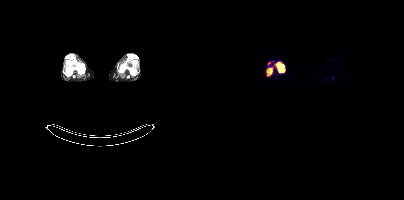
Technique: Left: CT. Right: PSMA PET, same axial level, 18F-PSMA tracer. acquired on Siemens Biograph mCT Flow 20. slice position z = -1413 mm.
Findings: Coordinates are pixels of the whole 404×200 image, on the PET (right) panel. PSMA-avid tumor lesion bounding boxes (x0,y0,x1,y1): [276,62,284,72] [267,68,272,76]. Small PSMA-avid focus (2 to 4 PET voxels across) near (center x, center y): (269, 63).